Technique: Paired axial CT (left) and PSMA PET (right), 18F-PSMA tracer. acquired on Siemens Biograph mCT Flow 20. slice position z = -337 mm. PET matrix 200×200, 4.1 mm in-plane voxel size.
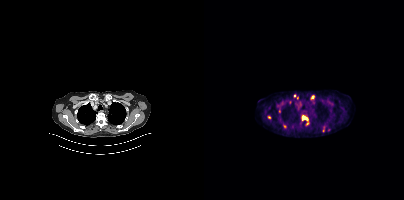
Findings: Coordinates are pixels of the whole 404×200 image, on the PET (right) panel. (showing 6 of 8 foci) PSMA-avid tumor lesion bounding boxes (x0, y0)-(x1, y1): (302, 115)-(308, 120) | (322, 126)-(324, 131). Small PSMA-avid foci (2 to 4 PET voxels across) near (center x, center y): (312, 97) | (294, 95) | (307, 123) | (284, 126).